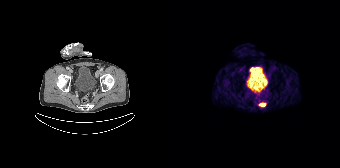
Technique: Two-panel axial: CT | PSMA PET, [68Ga]Ga-PSMA-11 tracer.
Findings: Coordinates are pixels of the whole 340×168 image, on the PET (right) panel. PSMA-avid tumor lesion bounding box (x1, y1, x2, y2): x1=259 y1=102 x2=265 y2=106.